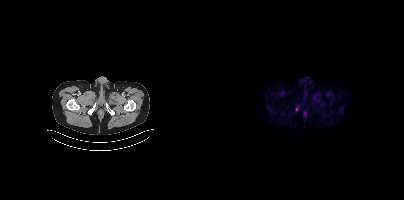
{"modality":"PSMA PET/CT","view":"axial","tracer":"[68Ga]Ga-PSMA-11","image_size":[404,200],"boxes_on":"pet_panel","coord_format":"x0,y0,x1,y1","partial":true,"lesion_bboxes":[]}